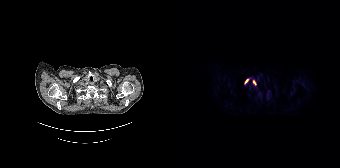
Two-panel axial: CT | PSMA PET, [18F]PSMA-1007 tracer.
Coordinates are pixels of the whole 340×168 image, on the PET (right) panel. PSMA-avid tumor lesion bounding boxes:
| # | x0 | y0 | x1 | y1 |
|---|---|---|---|---|
| 1 | 244 | 78 | 249 | 84 |
| 2 | 253 | 80 | 256 | 85 |